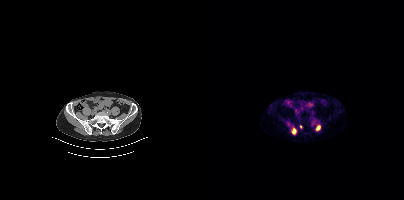
{"image_size":[404,200],"boxes_on":"pet_panel","coord_format":"x0,y0,x1,y1","lesion_bboxes":[[291,128,296,134],[316,125,320,130]],"small_foci_centers":[[300,126]],"modality":"PSMA PET/CT","view":"axial","tracer":"68Ga-PSMA"}